modality: PSMA PET/CT | tracer: 68Ga | view: axial | PET matrix: 256×256
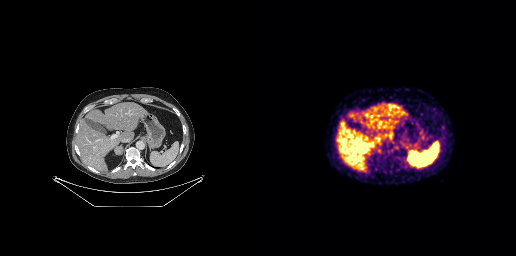
Negative for PSMA-avid disease on this slice.